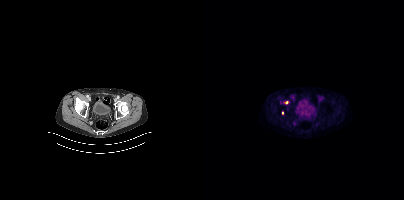
modality: PSMA PET/CT | tracer: 18F-PSMA | view: axial
Coordinates are pixels of the whole 404×200 image, on the PET (right) panel. Small PSMA-avid foci (2 to 4 PET voxels across) near (center x, center y): (287, 102) / (282, 112).